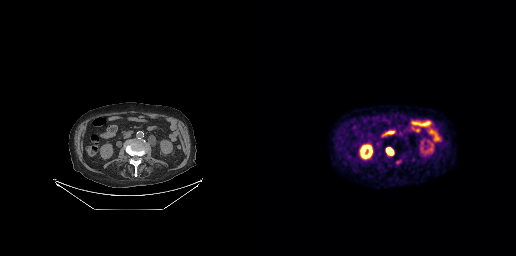
Left: CT. Right: PSMA PET, same axial level, [18F]PSMA-1007 tracer. Coordinates are pixels of the whole 516×256 image, on the PET (right) panel. PSMA-avid tumor lesion bounding box (x1, y1, x2, y2): x1=386 y1=147 x2=394 y2=155.